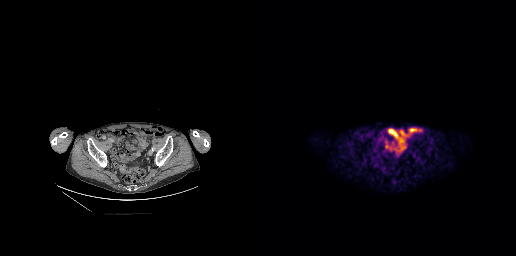
modality: PSMA PET/CT | tracer: 18F | view: axial
This slice has no annotated PSMA-avid lesion.